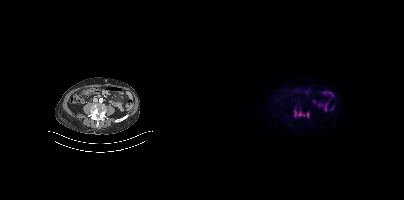
Paired axial CT (left) and PSMA PET (right), [18F]PSMA-1007 tracer. PET matrix 200×200, 4.1 mm in-plane voxel size.
Coordinates are pixels of the whole 404×200 image, on the PET (right) panel. PSMA-avid tumor lesion bounding boxes:
| # | x0 | y0 | x1 | y1 |
|---|---|---|---|---|
| 1 | 294 | 109 | 309 | 117 |